Two-panel axial: CT | PSMA PET, [18F]PSMA-1007 tracer. Slice position z = -1000 mm.
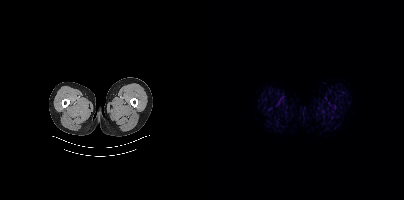
No tumor lesions annotated on this slice.